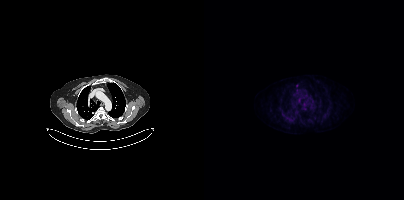
Two-panel axial: CT | PSMA PET, [18F]PSMA-1007 tracer. Acquired on Siemens Biograph mCT Flow 20. Slice position z = 384 mm. PET matrix 200×200, 4.1 mm in-plane voxel size. Coordinates are pixels of the whole 404×200 image, on the PET (right) panel. Small PSMA-avid focus (2 to 4 PET voxels across) near (center x, center y): (299, 99).